- Two-panel axial: CT | PSMA PET, 18F-PSMA tracer
- acquired on Siemens Biograph 64-4R TruePoint
- PET matrix 168×168, 4.1 mm in-plane voxel size
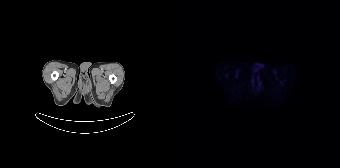
Findings: No tumor lesions annotated on this slice.